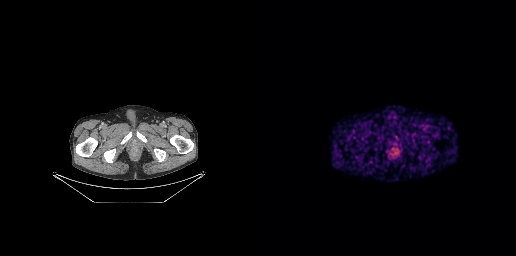
modality: PSMA PET/CT | tracer: 68Ga-PSMA | view: axial
This slice has no annotated PSMA-avid lesion.